Paired axial CT (left) and PSMA PET (right), 18F tracer. Slice position z = -1353 mm. PET matrix 200×200, 4.1 mm in-plane voxel size.
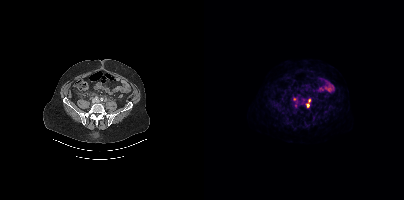
Coordinates are pixels of the whole 404×200 image, on the PET (right) panel. PSMA-avid tumor lesion bounding box (x0, y0)-(x1, y1): (306, 99)-(310, 106). Small PSMA-avid focus (2 to 4 PET voxels across) near (center x, center y): (294, 99).